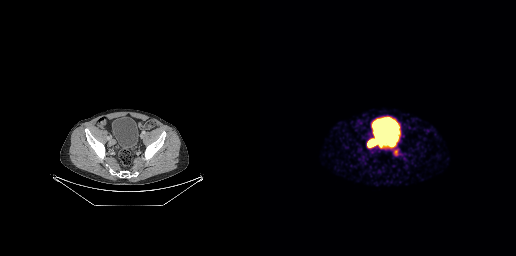
Findings: Coordinates are pixels of the whole 516×256 image, on the PET (right) panel. PSMA-avid tumor lesion bounding box (x0,y0,x1,y1): [368,139,377,146]. Small PSMA-avid focus (2 to 4 PET voxels across) near (center x, center y): (396, 152).
- Paired axial CT (left) and PSMA PET (right), [68Ga]Ga-PSMA-11 tracer
- slice position z = -794 mm